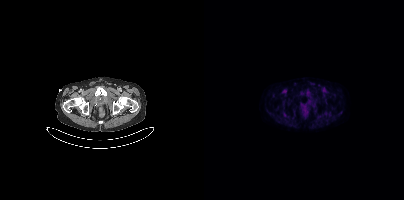
Negative for PSMA-avid disease on this slice. Paired axial CT (left) and PSMA PET (right), 18F tracer. Slice 57 of 401.